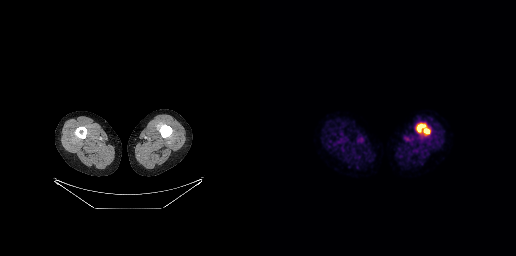
{"image_size":[516,256],"boxes_on":"pet_panel","coord_format":"x0,y0,x1,y1","lesion_bboxes":[[416,123,430,134]],"modality":"PSMA PET/CT","view":"axial","tracer":"[18F]PSMA-1007"}